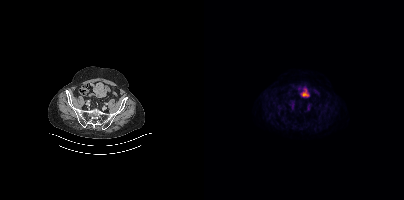
- Paired axial CT (left) and PSMA PET (right), 18F-PSMA tracer
- acquired on Siemens Biograph mCT Flow 20
Findings: Negative for PSMA-avid disease on this slice.